Two-panel axial: CT | PSMA PET, 18F tracer. Slice 59 of 381.
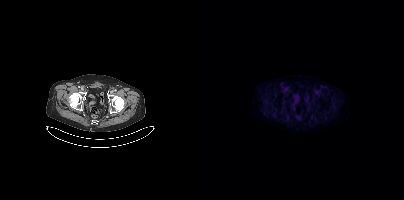
No tumor lesions annotated on this slice.